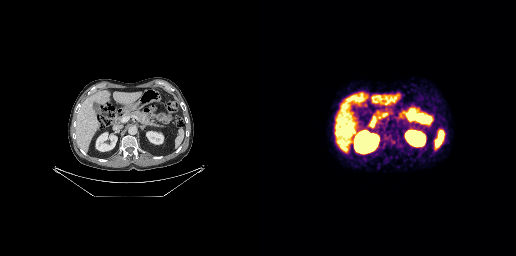
Paired axial CT (left) and PSMA PET (right), [68Ga]Ga-PSMA-11 tracer. Slice 147 of 263. This slice has no annotated PSMA-avid lesion.